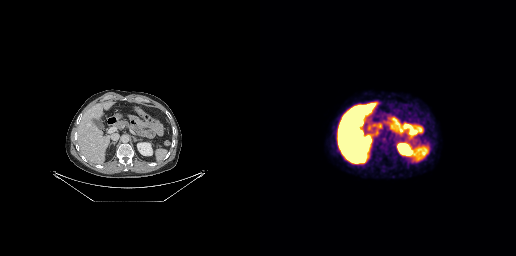
No PSMA-avid tumor lesions on this slice.
modality: PSMA PET/CT | tracer: 18F-PSMA | view: axial